Technique: Left: CT. Right: PSMA PET, same axial level, 68Ga tracer. slice position z = -1000 mm.
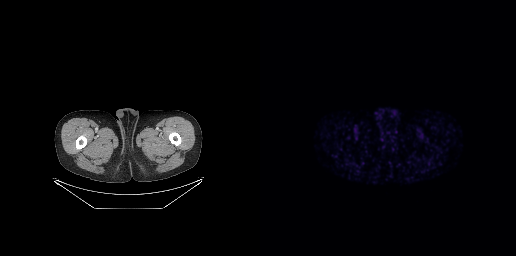
Findings: No PSMA-avid tumor lesions on this slice.